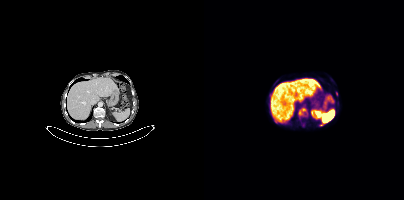
{"modality":"PSMA PET/CT","view":"axial","tracer":"18F-PSMA","image_size":[404,200],"boxes_on":"pet_panel","coord_format":"x0,y0,x1,y1","lesion_bboxes":[[299,108,305,115]]}